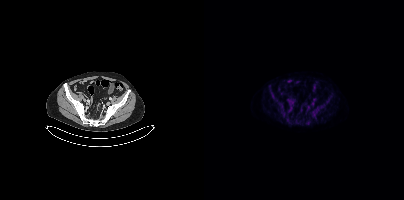
This slice has no annotated PSMA-avid lesion.
modality: PSMA PET/CT | tracer: 18F-PSMA | view: axial | PET matrix: 200×200